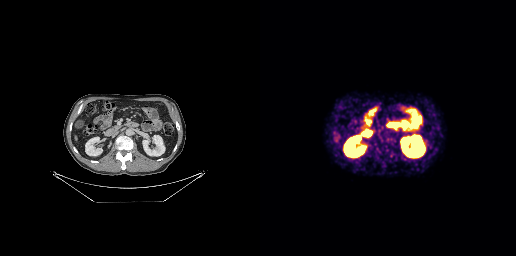
Findings: Coordinates are pixels of the whole 516×256 image, on the PET (right) panel. PSMA-avid tumor lesion bounding box (x0, y0)-(x1, y1): (385, 141)-(389, 142). Small PSMA-avid foci (2 to 4 PET voxels across) near (center x, center y): (387, 150) / (386, 146) / (382, 141).
- Paired axial CT (left) and PSMA PET (right), 18F-PSMA tracer